- Paired axial CT (left) and PSMA PET (right), [18F]PSMA-1007 tracer
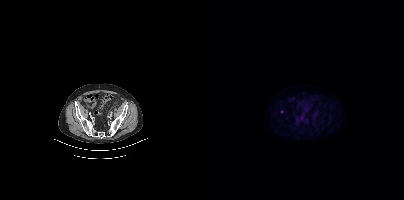
Findings: Coordinates are pixels of the whole 404×200 image, on the PET (right) panel. Small PSMA-avid focus (2 to 4 PET voxels across) near (center x, center y): (281, 111).